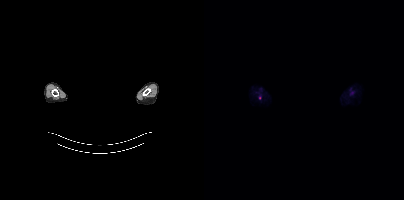
modality: PSMA PET/CT | tracer: [18F]PSMA-1007 | view: axial | PET matrix: 200×200 | redaction: head region blacked out before release
Coordinates are pixels of the whole 404×200 image, on the PET (right) panel. Small PSMA-avid focus (2 to 4 PET voxels across) near (center x, center y): (259, 98).